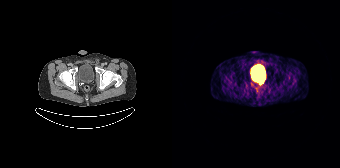
Coordinates are pixels of the whole 340×168 image, on the PET (right) panel. Small PSMA-avid focus (2 to 4 PET voxels across) near (center x, center y): (262, 81). Paired axial CT (left) and PSMA PET (right), 68Ga tracer. Acquired on Siemens Biograph 64-4R TruePoint. PET matrix 168×168, 4.1 mm in-plane voxel size.